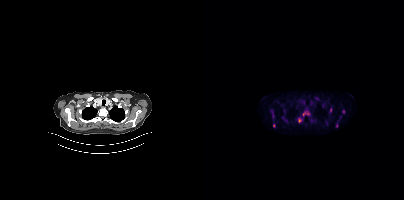
{"modality":"PSMA PET/CT","view":"axial","tracer":"[18F]PSMA-1007","image_size":[404,200],"boxes_on":"pet_panel","coord_format":"x0,y0,x1,y1","lesion_bboxes":[[330,108,331,112]],"small_foci_centers":[[299,120],[343,111],[304,114],[336,125],[273,125],[307,113]]}